Two-panel axial: CT | PSMA PET, [68Ga]Ga-PSMA-11 tracer. Slice position z = -1038 mm. PET matrix 168×168, 4.1 mm in-plane voxel size.
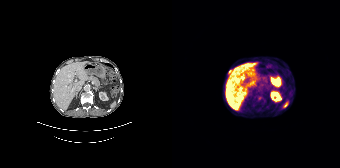
Coordinates are pixels of the whole 340×168 image, on the PET (right) panel. Small PSMA-avid foci (2 to 4 PET voxels across) near (center x, center y): (229, 71) (259, 97).